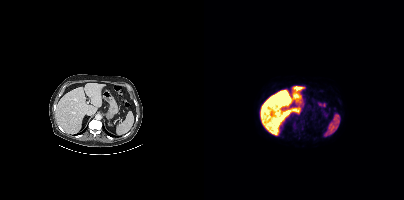
No tumor lesions annotated on this slice. Left: CT. Right: PSMA PET, same axial level, 18F tracer. Acquired on Siemens Biograph mCT Flow 20.